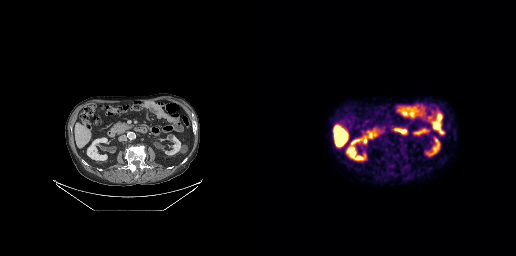
- Left: CT. Right: PSMA PET, same axial level, [18F]PSMA-1007 tracer
- PET matrix 256×256, 2.7 mm in-plane voxel size
Findings: This slice has no annotated PSMA-avid lesion.